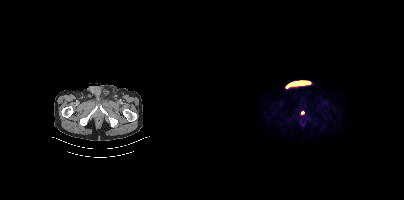
Two-panel axial: CT | PSMA PET, 18F tracer. Slice position z = -1570 mm. PET matrix 200×200, 4.1 mm in-plane voxel size. Coordinates are pixels of the whole 404×200 image, on the PET (right) panel. Small PSMA-avid focus (2 to 4 PET voxels across) near (center x, center y): (302, 112).